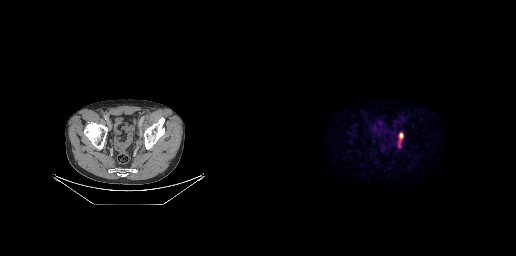
Findings: Coordinates are pixels of the whole 516×256 image, on the PET (right) panel. PSMA-avid tumor lesion bounding box (x1, y1, x2, y2): x1=398 y1=132 x2=403 y2=147.
Technique: Two-panel axial: CT | PSMA PET, 18F tracer. slice 71 of 263. PET matrix 256×256, 2.7 mm in-plane voxel size.